Paired axial CT (left) and PSMA PET (right), 18F tracer.
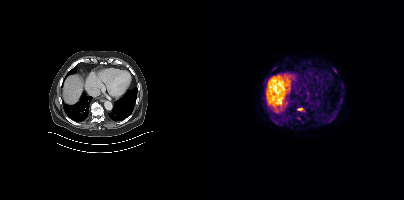
Coordinates are pixels of the whole 404×200 image, on the PET (right) panel. (showing 5 of 6 foci) PSMA-avid tumor lesion bounding boxes (x0, y0)-(x1, y1): (323, 119)-(329, 123); (332, 114)-(336, 119); (340, 98)-(343, 102); (341, 82)-(344, 86). Small PSMA-avid focus (2 to 4 PET voxels across) near (center x, center y): (335, 69).